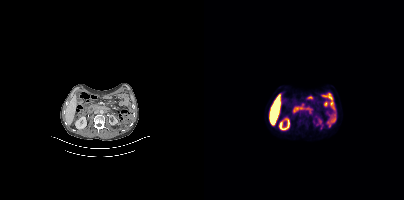
Coordinates are pixels of the whole 404×200 image, on the PET (right) panel. Small PSMA-avid foci (2 to 4 PET voxels across) near (center x, center y): (303, 105) / (310, 112).
modality: PSMA PET/CT | tracer: 18F | view: axial